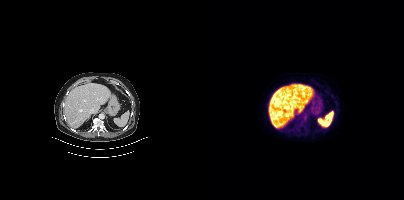
modality: PSMA PET/CT | tracer: 18F | view: axial
No tumor lesions annotated on this slice.